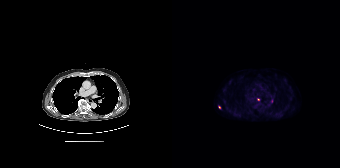
Technique: Two-panel axial: CT | PSMA PET, [18F]PSMA-1007 tracer. acquired on Siemens Biograph 64-4R TruePoint. slice 116 of 165. PET matrix 168×168, 4.1 mm in-plane voxel size.
Findings: Coordinates are pixels of the whole 340×168 image, on the PET (right) panel. Small PSMA-avid foci (2 to 4 PET voxels across) near (center x, center y): (258, 99) (271, 100) (219, 107).